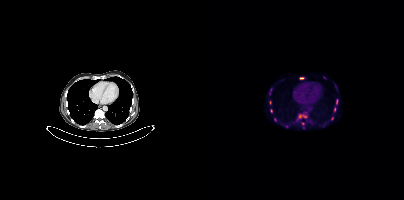
Coordinates are pixels of the whole 404×200 image, on the PET (right) panel. PSMA-avid tumor lesion bounding boxes (partial; 2 more foci not listed):
| # | x0 | y0 | x1 | y1 |
|---|---|---|---|---|
| 1 | 298 | 114 | 306 | 118 |
| 2 | 299 | 77 | 304 | 79 |
| 3 | 336 | 99 | 337 | 103 |
Small PSMA-avid foci (2 to 4 PET voxels across) near (center x, center y): (334, 109); (271, 110); (303, 123); (270, 102).
Paired axial CT (left) and PSMA PET (right), 18F-PSMA tracer. Slice position z = -1126 mm.